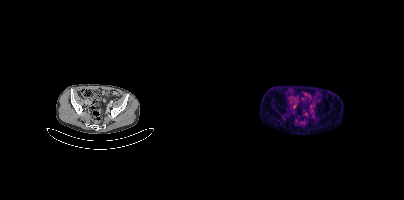
Left: CT. Right: PSMA PET, same axial level, 68Ga-PSMA tracer. PET matrix 200×200, 4.1 mm in-plane voxel size. Only PSMA-avid lesion pieces thinner than 2 PET voxels on this slice (not listed).